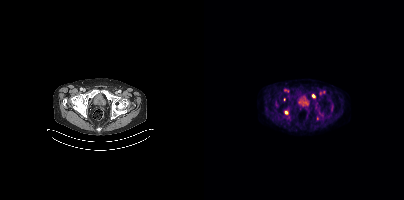
- Paired axial CT (left) and PSMA PET (right), 18F-PSMA tracer
- acquired on Siemens Biograph mCT Flow 20
- slice position z = -798 mm
- PET matrix 200×200, 4.1 mm in-plane voxel size
Findings: Coordinates are pixels of the whole 404×200 image, on the PET (right) panel. PSMA-avid tumor lesion bounding box (x1, y1, x2, y2): x1=317 y1=116 x2=318 y2=120. Small PSMA-avid foci (2 to 4 PET voxels across) near (center x, center y): (313, 95) | (286, 112) | (284, 99).